Any black rectangle over the head is a privacy mask, not anatomy. Left: CT. Right: PSMA PET, same axial level, 18F-PSMA tracer. Acquired on GE Discovery 690.
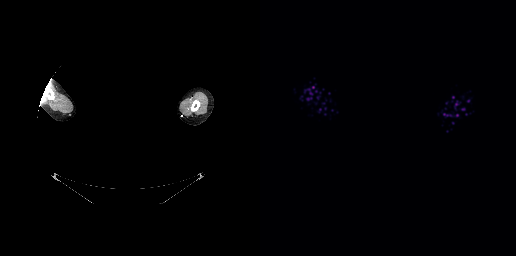
No tumor lesions annotated on this slice.